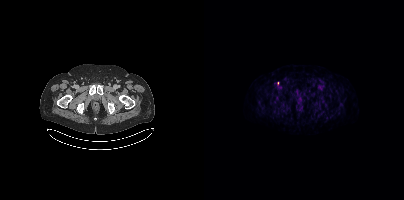
Coordinates are pixels of the whole 404×200 image, on the PET (right) panel. Small PSMA-avid focus (2 to 4 PET voxels across) near (center x, center y): (322, 86). Left: CT. Right: PSMA PET, same axial level, [18F]PSMA-1007 tracer. Acquired on Siemens Biograph mCT Flow 20. Slice position z = -741 mm. PET matrix 200×200, 4.1 mm in-plane voxel size.